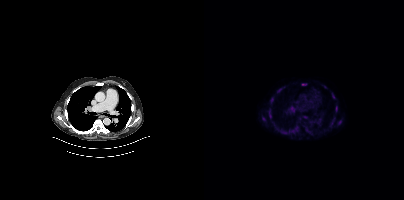
Coordinates are pixels of the whole 404×200 image, on the PET (right) panel. (showing 12 of 15 foci) PSMA-avid tumor lesion bounding boxes (x1, y1, x2, y2): x1=288 y1=106 x2=293 y2=112 / x1=269 y1=110 x2=271 y2=118 / x1=271 y1=98 x2=273 y2=102 / x1=336 y1=106 x2=337 y2=111 / x1=302 y1=84 x2=306 y2=85 / x1=332 y1=94 x2=334 y2=98. Small PSMA-avid foci (2 to 4 PET voxels across) near (center x, center y): (279, 90) / (305, 117) / (264, 119) / (339, 122) / (297, 127) / (306, 129).